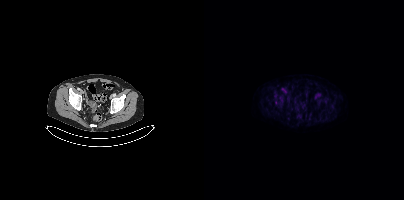
{"modality":"PSMA PET/CT","view":"axial","tracer":"18F","image_size":[404,200],"boxes_on":"pet_panel","coord_format":"x0,y0,x1,y1","partial":true,"lesion_bboxes":[]}